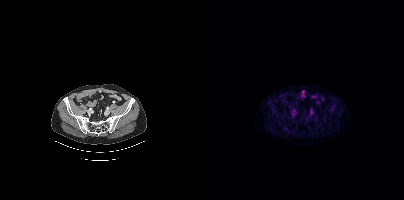
Findings: This slice has no annotated PSMA-avid lesion.
- Left: CT. Right: PSMA PET, same axial level, [18F]PSMA-1007 tracer
- PET matrix 200×200, 4.1 mm in-plane voxel size